Two-panel axial: CT | PSMA PET, 18F-PSMA tracer. Acquired on Siemens Biograph mCT Flow 20. Slice 118 of 431.
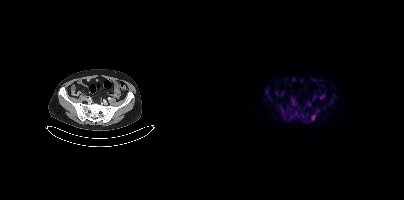
Coordinates are pixels of the whole 404×200 image, on the PET (right) panel. PSMA-avid tumor lesion bounding box (x0,y0,x1,y1): [311,115,315,120].